Technique: Left: CT. Right: PSMA PET, same axial level, 18F tracer. slice position z = -860 mm.
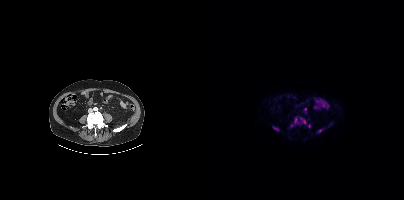
Findings: Coordinates are pixels of the whole 404×200 image, on the PET (right) panel. (showing 5 of 6 foci) PSMA-avid tumor lesion bounding boxes (x1, y1, x2, y2): x1=295 y1=117 x2=297 y2=122; x1=300 y1=118 x2=305 y2=123. Small PSMA-avid foci (2 to 4 PET voxels across) near (center x, center y): (319, 130); (305, 109); (291, 125).